Paired axial CT (left) and PSMA PET (right), 18F tracer. Slice position z = -786 mm. PET matrix 200×200, 4.1 mm in-plane voxel size.
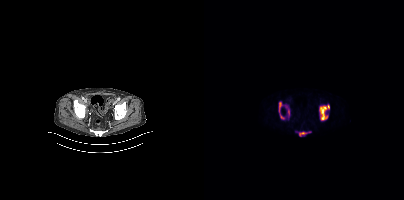
Coordinates are pixels of the whole 404×200 image, on the PET (right) panel. (showing 5 of 6 foci) PSMA-avid tumor lesion bounding boxes (x0,y0,x1,y1): [319,104,329,120] [279,102,284,119] [299,132,306,135] [288,110,289,114]. Small PSMA-avid focus (2 to 4 PET voxels across) near (center x, center y): (286, 106).